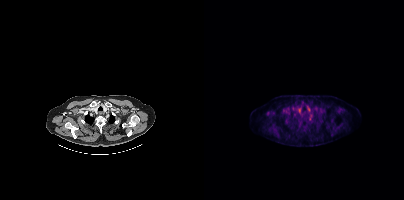
- Paired axial CT (left) and PSMA PET (right), 18F tracer
- PET matrix 200×200, 4.1 mm in-plane voxel size
Findings: Coordinates are pixels of the whole 404×200 image, on the PET (right) panel. Small PSMA-avid focus (2 to 4 PET voxels across) near (center x, center y): (310, 119).